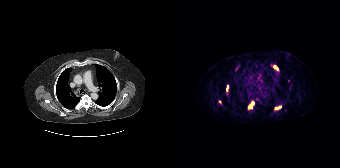
Coordinates are pixels of the whole 340×168 image, on the PET (right) panel. PSMA-avid tumor lesion bounding boxes (x0,y0,x1,y1): [248,101,254,108], [275,105,281,109], [273,65,278,70], [226,86,228,91]. Small PSMA-avid focus (2 to 4 PET voxels across) near (center x, center y): (220, 101).